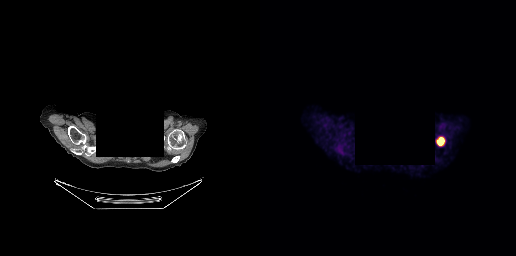
Coordinates are pixels of the whole 516×256 image, on the PET (right) panel. PSMA-avid tumor lesion bounding box (x1, y1, x2, y2): x1=436 y1=137 x2=444 y2=145.
A rectangular block over the head has been blanked out for de-identification.